Left: CT. Right: PSMA PET, same axial level, 18F-PSMA tracer. Slice position z = -1368 mm.
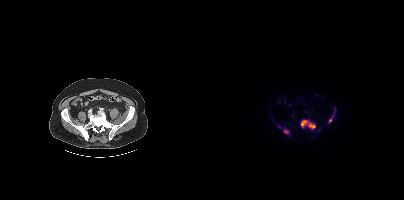
Coordinates are pixels of the whole 404×200 image, on the PET (right) panel. PSMA-avid tumor lesion bounding boxes (x0,y0,x1,y1): [301,120,315,128] [284,130,288,133] [328,118,331,122].